modality: PSMA PET/CT | tracer: [18F]PSMA-1007 | view: axial | PET matrix: 200×200
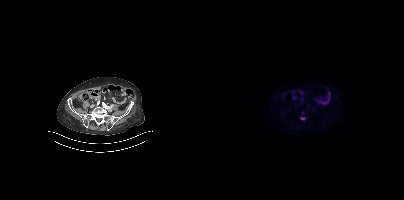
Coordinates are pixels of the whole 404×200 image, on the PET (right) panel. PSMA-avid tumor lesion bounding box (x0,y0,x1,y1): [301,117,305,119].